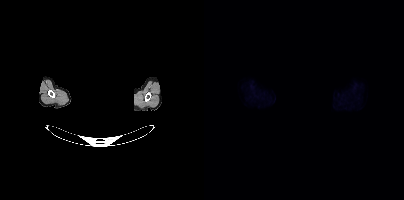
modality: PSMA PET/CT | tracer: [18F]PSMA-1007 | view: axial | deidentification: rectangular block over head set to black
Negative for PSMA-avid disease on this slice.